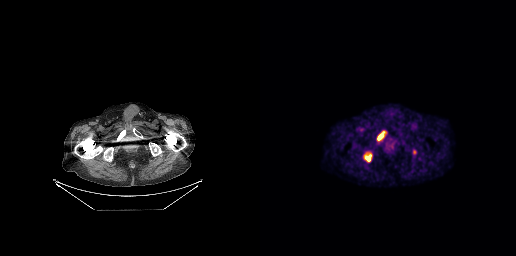
Findings: Coordinates are pixels of the whole 516×256 image, on the PET (right) panel. PSMA-avid tumor lesion bounding boxes (x1, y1, x2, y2): x1=377 y1=131 x2=384 y2=140 / x1=365 y1=155 x2=370 y2=161.
- Two-panel axial: CT | PSMA PET, [18F]PSMA-1007 tracer
- PET matrix 256×256, 2.7 mm in-plane voxel size